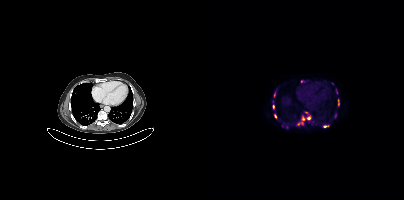
modality: PSMA PET/CT | tracer: [18F]PSMA-1007 | view: axial | PET matrix: 200×200
Coordinates are pixels of the whole 404×200 image, on the PET (right) panel. (showing 10 of 11 foci) PSMA-avid tumor lesion bounding boxes (x0, y0)-(x1, y1): (338, 99)-(339, 106); (302, 116)-(304, 120); (323, 125)-(329, 127); (274, 114)-(276, 118). Small PSMA-avid foci (2 to 4 PET voxels across) near (center x, center y): (273, 106); (308, 118); (301, 123); (298, 123); (301, 81); (306, 112).